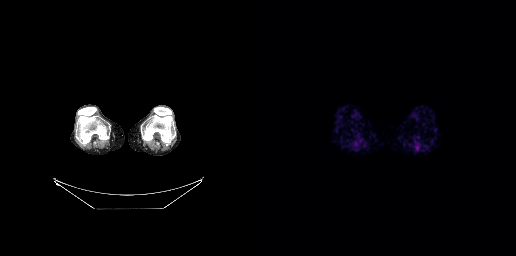
Negative for PSMA-avid disease on this slice.